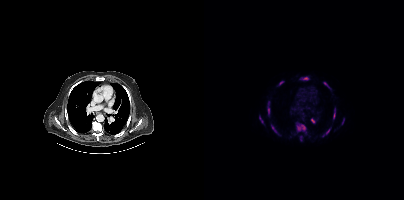
- Left: CT. Right: PSMA PET, same axial level, [18F]PSMA-1007 tracer
- slice 289 of 423
- PET matrix 200×200, 4.1 mm in-plane voxel size
Findings: Coordinates are pixels of the whole 404×200 image, on the PET (right) panel. (showing 11 of 13 foci) PSMA-avid tumor lesion bounding boxes (x0,y0,x1,y1): [296,122,305,132]; [267,101,270,115]; [271,125,278,134]; [333,108,335,119]; [323,82,330,89]; [322,128,330,136]; [302,77,308,79]; [300,135,302,141]; [311,119,315,123]; [259,116,261,120]; [342,118,344,124].